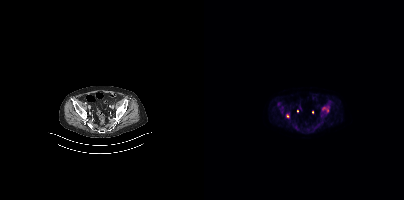
Findings: Coordinates are pixels of the whole 404×200 image, on the PET (right) panel. PSMA-avid tumor lesion bounding boxes (x0, y0)-(x1, y1): (277, 102)-(283, 110) / (322, 107)-(329, 112) / (286, 114)-(289, 118).
- Left: CT. Right: PSMA PET, same axial level, 18F tracer
- acquired on Siemens Biograph mCT Flow 20